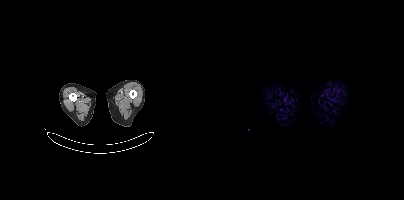
- Two-panel axial: CT | PSMA PET, 18F-PSMA tracer
- acquired on Siemens Biograph mCT Flow 20
- PET matrix 200×200, 4.1 mm in-plane voxel size
Findings: No tumor lesions annotated on this slice.